Left: CT. Right: PSMA PET, same axial level, 18F-PSMA tracer. Acquired on Siemens Biograph mCT Flow 20. Slice position z = -130 mm. PET matrix 200×200, 4.1 mm in-plane voxel size. A rectangle over the head was blacked out to remove identifiable facial features.
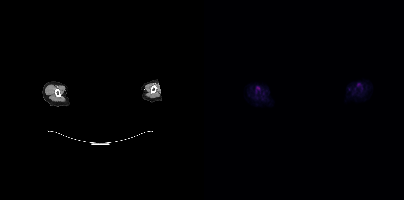
This slice has no annotated PSMA-avid lesion.